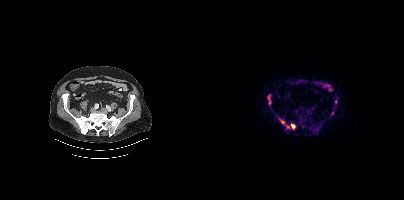
Coordinates are pixels of the whole 404×200 image, on the PET (right) panel. PSMA-avid tumor lesion bounding boxes:
| # | x0 | y0 | x1 | y1 |
|---|---|---|---|---|
| 1 | 291 | 124 | 295 | 129 |
| 2 | 280 | 119 | 284 | 123 |
Small PSMA-avid foci (2 to 4 PET voxels across) near (center x, center y): (288, 127); (268, 97); (335, 101); (332, 113); (269, 102).
Left: CT. Right: PSMA PET, same axial level, 18F tracer. Acquired on Siemens Biograph mCT Flow 20. Slice 134 of 454.